modality: PSMA PET/CT | tracer: 18F | view: axial | PET matrix: 168×168
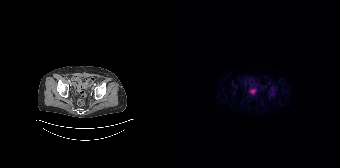
This slice has no annotated PSMA-avid lesion.